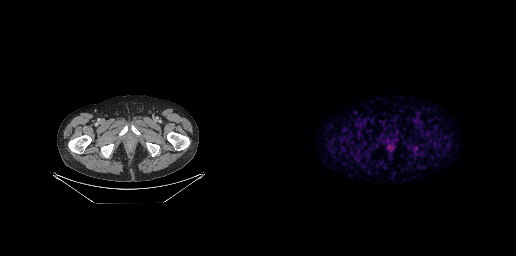
Negative for PSMA-avid disease on this slice. Left: CT. Right: PSMA PET, same axial level, 18F-PSMA tracer. Slice 47 of 263. PET matrix 256×256, 2.7 mm in-plane voxel size.